- Left: CT. Right: PSMA PET, same axial level, 68Ga-PSMA tracer
- acquired on GE Discovery 690
- slice 64 of 263
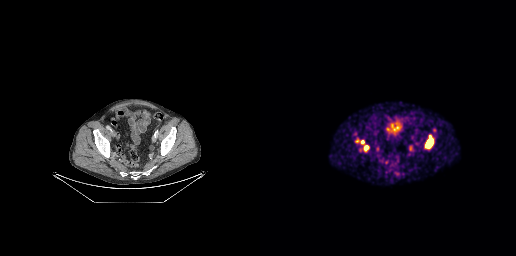
Findings: Coordinates are pixels of the whole 516×256 image, on the PET (right) panel. (showing 3 of 5 foci) PSMA-avid tumor lesion bounding boxes (x1, y1, x2, y2): x1=425 y1=135 x2=432 y2=148 | x1=365 y1=145 x2=368 y2=149. Small PSMA-avid focus (2 to 4 PET voxels across) near (center x, center y): (362, 141).